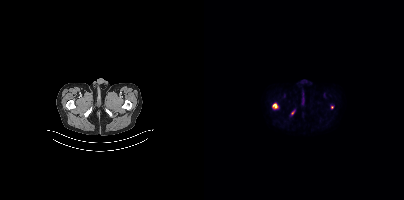
{"modality":"PSMA PET/CT","view":"axial","tracer":"[18F]PSMA-1007","image_size":[404,200],"boxes_on":"pet_panel","coord_format":"x0,y0,x1,y1","partial":true,"lesion_bboxes":[[273,103,277,108]],"small_foci_centers":[[292,112]]}